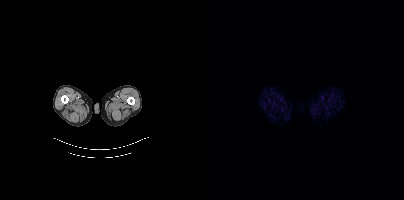
Negative for PSMA-avid disease on this slice.